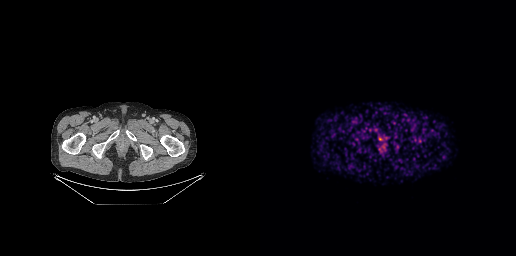
- Two-panel axial: CT | PSMA PET, [68Ga]Ga-PSMA-11 tracer
- PET matrix 256×256, 2.7 mm in-plane voxel size
Findings: No tumor lesions annotated on this slice.